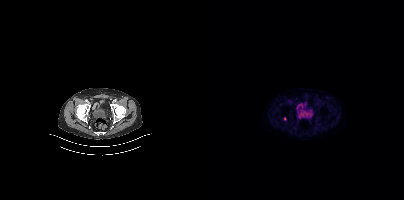
Left: CT. Right: PSMA PET, same axial level, 18F-PSMA tracer. Acquired on Siemens Biograph mCT Flow 20. PET matrix 200×200, 4.1 mm in-plane voxel size. Coordinates are pixels of the whole 404×200 image, on the PET (right) panel. Small PSMA-avid focus (2 to 4 PET voxels across) near (center x, center y): (284, 118).